modality: PSMA PET/CT | tracer: 18F-PSMA | view: axial
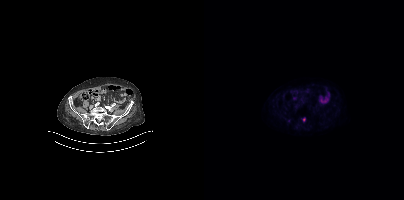
Coordinates are pixels of the whole 404×200 image, on the PET (right) panel. Small PSMA-avid foci (2 to 4 PET voxels across) near (center x, center y): (288, 120) / (304, 119).